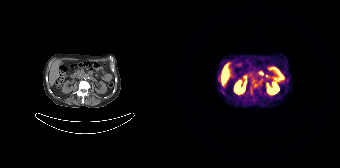
Findings: Coordinates are pixels of the whole 340×168 image, on the PET (right) panel. Small PSMA-avid foci (2 to 4 PET voxels across) near (center x, center y): (255, 85) | (253, 80).
Technique: Left: CT. Right: PSMA PET, same axial level, 68Ga tracer. PET matrix 168×168, 4.1 mm in-plane voxel size.